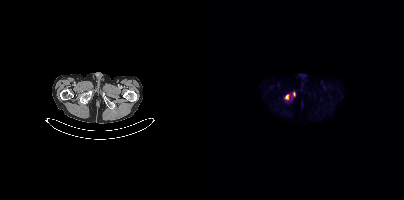
Coordinates are pixels of the whole 404×200 image, on the PET (right) panel. PSMA-avid tumor lesion bounding boxes (x0, y0)-(x1, y1): (284, 94)-(289, 100) / (293, 92)-(295, 96). Paired axial CT (left) and PSMA PET (right), 18F-PSMA tracer.